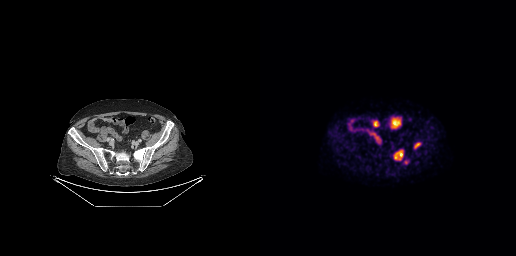
modality: PSMA PET/CT | tracer: 18F | view: axial | PET matrix: 256×256
Coordinates are pixels of the whole 516×256 image, on the PET (right) panel. PSMA-avid tumor lesion bounding boxes (x0, y0)-(x1, y1): (393, 149)-(403, 160) / (414, 142)-(420, 148). Small PSMA-avid focus (2 to 4 PET voxels across) near (center x, center y): (406, 162).